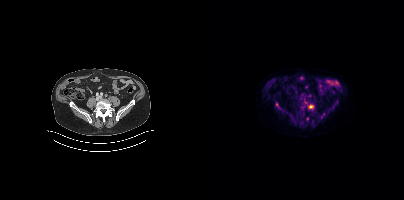
Paired axial CT (left) and PSMA PET (right), [18F]PSMA-1007 tracer. Acquired on Siemens Biograph mCT Flow 20.
Coordinates are pixels of the whole 404×200 image, on the PET (right) panel. PSMA-avid tumor lesion bounding boxes (partial; 2 more foci not listed):
| # | x0 | y0 | x1 | y1 |
|---|---|---|---|---|
| 1 | 308 | 105 | 313 | 108 |
| 2 | 321 | 113 | 324 | 118 |
Small PSMA-avid foci (2 to 4 PET voxels across) near (center x, center y): (276, 104); (305, 102).